- Paired axial CT (left) and PSMA PET (right), [18F]PSMA-1007 tracer
- slice 254 of 401
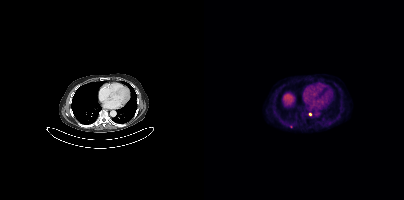
Findings: Coordinates are pixels of the whole 404×200 image, on the PET (right) panel. (showing 1 of 2 foci) Small PSMA-avid focus (2 to 4 PET voxels across) near (center x, center y): (310, 114).